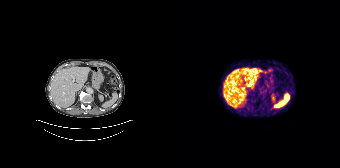
Left: CT. Right: PSMA PET, same axial level, [68Ga]Ga-PSMA-11 tracer. Slice 117 of 195. PET matrix 168×168, 4.1 mm in-plane voxel size. Negative for PSMA-avid disease on this slice.